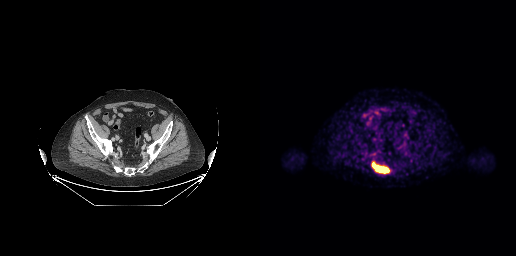
Coordinates are pixels of the whole 516×256 image, on the PET (right) panel. PSMA-avid tumor lesion bounding box (x0,y0,x1,y1): [371,161,389,173].